modality: PSMA PET/CT | tracer: 18F | view: axial
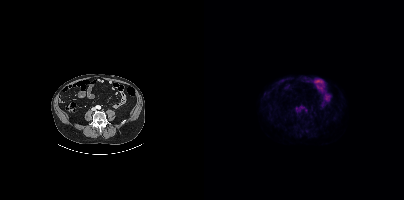
Only PSMA-avid lesion pieces thinner than 2 PET voxels on this slice (not listed).